modality: PSMA PET/CT | tracer: [18F]PSMA-1007 | view: axial
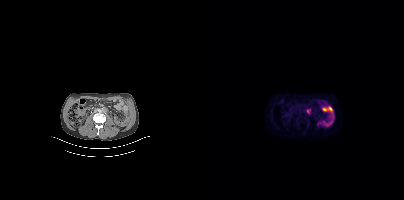
Coordinates are pixels of the whole 404×200 image, on the PET (right) panel. (showing 1 of 2 foci) PSMA-avid tumor lesion bounding box (x0, y0)-(x1, y1): (306, 108)-(310, 114).